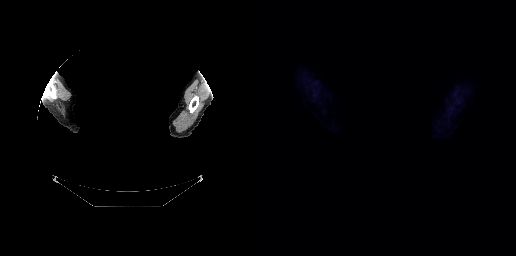
Technique: Left: CT. Right: PSMA PET, same axial level, 18F tracer. slice 284 of 299.
Note: The face region was removed for patient privacy by blanking a rectangle over the head.
Findings: No tumor lesions annotated on this slice.